Two-panel axial: CT | PSMA PET, 18F tracer. Slice 41 of 401. PET matrix 200×200, 4.1 mm in-plane voxel size.
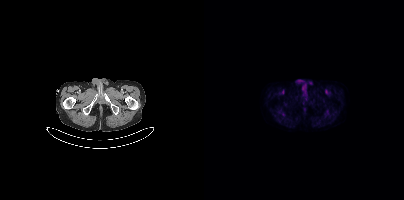
No PSMA-avid tumor lesions on this slice.